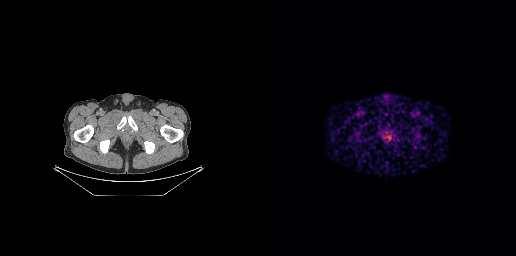
{"image_size":[516,256],"boxes_on":"pet_panel","coord_format":"x0,y0,x1,y1","psma_avid_lesions":false,"modality":"PSMA PET/CT","view":"axial","tracer":"68Ga"}